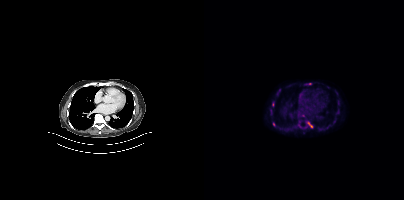
modality: PSMA PET/CT | tracer: [18F]PSMA-1007 | view: axial | PET matrix: 200×200
Coordinates are pixels of the whole 404×200 image, on the PET (right) panel. (showing 3 of 5 foci) PSMA-avid tumor lesion bounding box (x1, y1, x2, y2): x1=307 y1=121 x2=310 y2=125. Small PSMA-avid foci (2 to 4 PET voxels across) near (center x, center y): (274, 124); (311, 126).